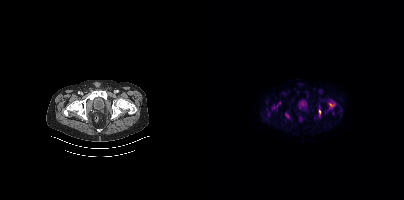
Left: CT. Right: PSMA PET, same axial level, [18F]PSMA-1007 tracer. Slice 42 of 395. PET matrix 200×200, 4.1 mm in-plane voxel size.
Coordinates are pixels of the whole 404×200 image, on the PET (right) panel. PSMA-avid tumor lesion bounding boxes (partial; 1 more focus not listed):
| # | x0 | y0 | x1 | y1 |
|---|---|---|---|---|
| 1 | 329 | 102 | 334 | 107 |
| 2 | 285 | 113 | 289 | 117 |
| 3 | 319 | 109 | 320 | 114 |
Small PSMA-avid foci (2 to 4 PET voxels across) near (center x, center y): (333, 113); (268, 113); (273, 107); (279, 102).